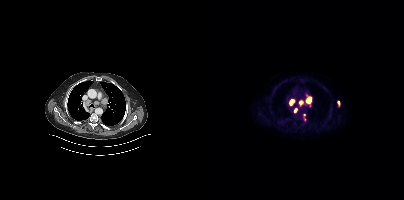
Findings: Coordinates are pixels of the whole 404×200 image, on the PET (right) panel. PSMA-avid tumor lesion bounding boxes (x1, y1, x2, y2): x1=305 y1=95 x2=311 y2=106 / x1=289 y1=99 x2=295 y2=105 / x1=299 y1=100 x2=303 y2=106 / x1=294 y1=108 x2=297 y2=112. Small PSMA-avid foci (2 to 4 PET voxels across) near (center x, center y): (338, 102) / (304, 115) / (304, 119).
- Paired axial CT (left) and PSMA PET (right), [18F]PSMA-1007 tracer
- slice position z = -370 mm